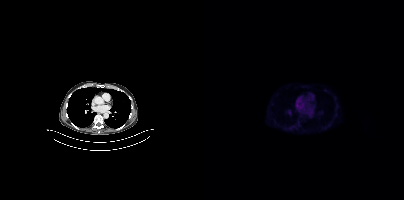
{"modality":"PSMA PET/CT","view":"axial","tracer":"[18F]PSMA-1007","image_size":[404,200],"boxes_on":"pet_panel","coord_format":"x0,y0,x1,y1","psma_avid_lesions":false}